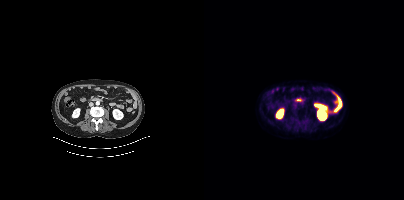
No PSMA-avid tumor lesions on this slice.